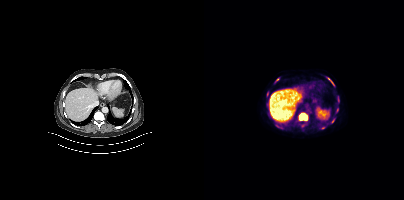
{"modality":"PSMA PET/CT","view":"axial","tracer":"[18F]PSMA-1007","image_size":[404,200],"boxes_on":"pet_panel","coord_format":"x0,y0,x1,y1","partial":true,"lesion_bboxes":[[299,113,307,120],[328,78,334,85],[267,92,268,96]],"small_foci_centers":[[277,79],[323,127],[337,110],[332,121]]}